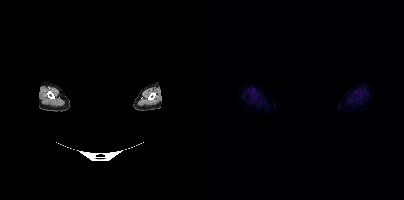
{"modality":"PSMA PET/CT","view":"axial","tracer":"[18F]PSMA-1007","image_size":[404,200],"boxes_on":"pet_panel","coord_format":"x0,y0,x1,y1","redaction":"head region blacked out before release","psma_avid_lesions":false}